- Left: CT. Right: PSMA PET, same axial level, [18F]PSMA-1007 tracer
- slice 84 of 417
- PET matrix 200×200, 4.1 mm in-plane voxel size
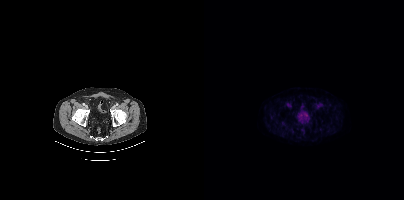
Findings: This slice has no annotated PSMA-avid lesion.